Paired axial CT (left) and PSMA PET (right), [18F]PSMA-1007 tracer.
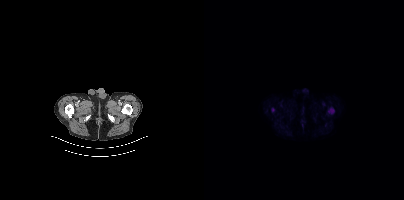
Coordinates are pixels of the whole 404×200 image, on the PET (right) panel. PSMA-avid tumor lesion bounding box (x0, y0)-(x1, y1): (328, 108)-(334, 113).